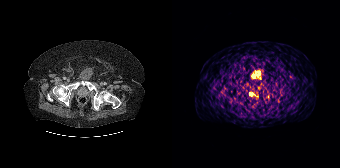
Coordinates are pixels of the whole 340×168 image, on the PET (right) panel. (showing 2 of 3 foci) PSMA-avid tumor lesion bounding box (x1, y1, x2, y2): x1=249 y1=88 x2=254 y2=95. Small PSMA-avid focus (2 to 4 PET voxels across) near (center x, center y): (257, 92).